- Left: CT. Right: PSMA PET, same axial level, 18F-PSMA tracer
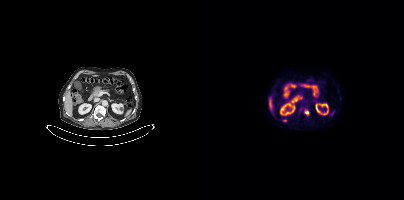
Findings: Coordinates are pixels of the whole 404×200 image, on the PET (right) panel. PSMA-avid tumor lesion bounding boxes (x1, y1, x2, y2): x1=305 y1=111 x2=308 y2=116 / x1=283 y1=119 x2=287 y2=121.